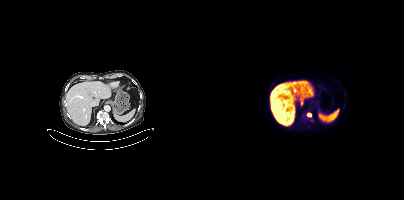
{"image_size":[404,200],"boxes_on":"pet_panel","coord_format":"x0,y0,x1,y1","lesion_bboxes":[[302,113,311,117]],"small_foci_centers":[[311,119],[271,85]],"modality":"PSMA PET/CT","view":"axial","tracer":"[18F]PSMA-1007"}